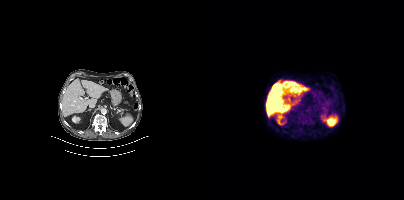
Findings: Negative for PSMA-avid disease on this slice.
Technique: Left: CT. Right: PSMA PET, same axial level, 18F tracer. slice position z = -1230 mm.